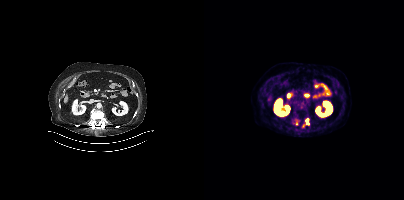
Coordinates are pixels of the whole 404×200 image, on the PET (right) panel. PSMA-avid tumor lesion bounding boxes (x0, y0)-(x1, y1): (295, 120)-(298, 125); (306, 120)-(309, 124). Small PSMA-avid focus (2 to 4 PET voxels across) near (center x, center y): (304, 125). Left: CT. Right: PSMA PET, same axial level, [18F]PSMA-1007 tracer.